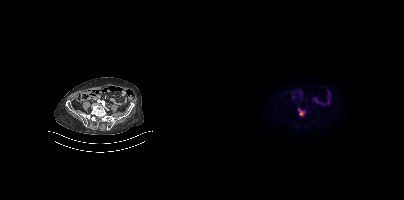
{"modality":"PSMA PET/CT","view":"axial","tracer":"[18F]PSMA-1007","image_size":[404,200],"boxes_on":"pet_panel","coord_format":"x0,y0,x1,y1","lesion_bboxes":[[298,108,305,116]]}